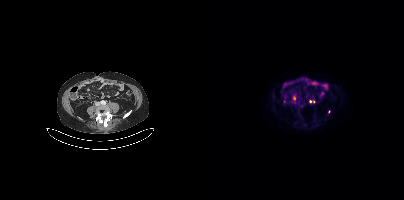
{"modality":"PSMA PET/CT","view":"axial","tracer":"18F-PSMA","image_size":[404,200],"boxes_on":"pet_panel","coord_format":"x0,y0,x1,y1","partial":true,"lesion_bboxes":[],"small_foci_centers":[[310,101],[294,97],[328,111]]}